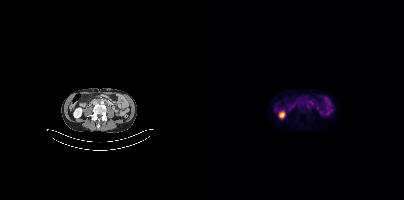
Coordinates are pixels of the whole 404×200 image, on the PET (right) panel. (showing 1 of 2 foci) Small PSMA-avid focus (2 to 4 PET voxels across) near (center x, center y): (308, 107).
modality: PSMA PET/CT | tracer: [18F]PSMA-1007 | view: axial